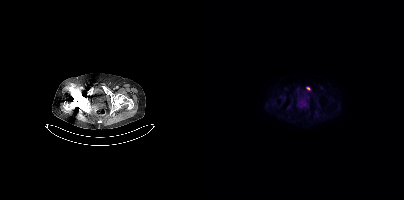
- Left: CT. Right: PSMA PET, same axial level, [18F]PSMA-1007 tracer
- slice 76 of 421
Findings: Coordinates are pixels of the whole 404×200 image, on the PET (right) panel. PSMA-avid tumor lesion bounding box (x0, y0)-(x1, y1): (306, 87)-(310, 90).